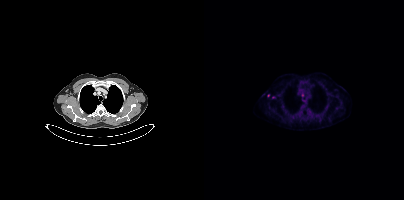
Left: CT. Right: PSMA PET, same axial level, 18F tracer. PET matrix 200×200, 4.1 mm in-plane voxel size. Coordinates are pixels of the whole 404×200 image, on the PET (right) panel. Small PSMA-avid foci (2 to 4 PET voxels across) near (center x, center y): (268, 95) / (273, 97) / (302, 94).